Paired axial CT (left) and PSMA PET (right), 18F-PSMA tracer. Acquired on GE Discovery 690.
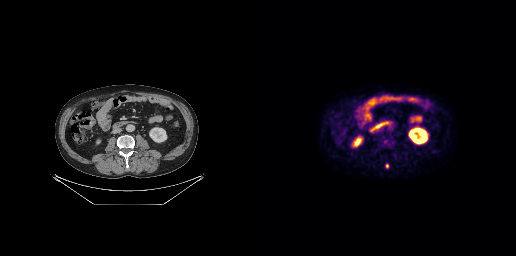
Coordinates are pixels of the whole 516×256 image, on the PET (right) panel. Small PSMA-avid focus (2 to 4 PET voxels across) near (center x, center y): (387, 165).